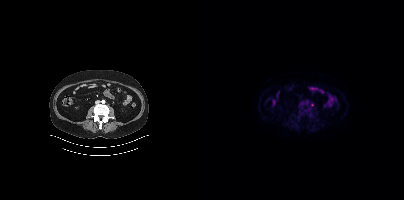
modality: PSMA PET/CT | tracer: 18F | view: axial | PET matrix: 200×200
Only PSMA-avid lesion pieces thinner than 2 PET voxels on this slice (not listed).